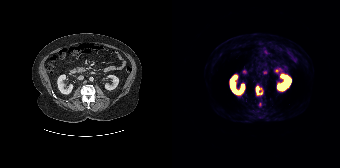
{"modality":"PSMA PET/CT","view":"axial","tracer":"68Ga","image_size":[340,168],"boxes_on":"pet_panel","coord_format":"x0,y0,x1,y1","partial":true,"lesion_bboxes":[[256,86,260,94]],"small_foci_centers":[[260,104]]}